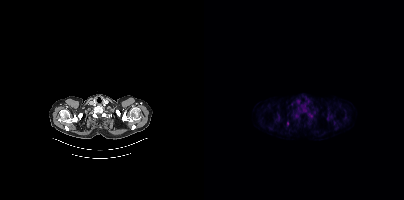
Coordinates are pixels of the whole 404×200 image, on the PET (right) panel. Small PSMA-avid focus (2 to 4 PET voxels across) near (center x, center y): (287, 123).